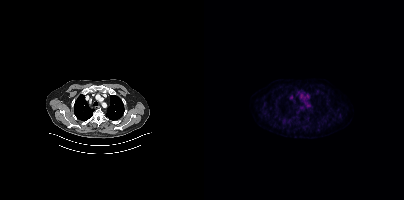
Two-panel axial: CT | PSMA PET, 18F-PSMA tracer. Acquired on Siemens Biograph mCT Flow 20. PET matrix 200×200, 4.1 mm in-plane voxel size. No tumor lesions annotated on this slice.